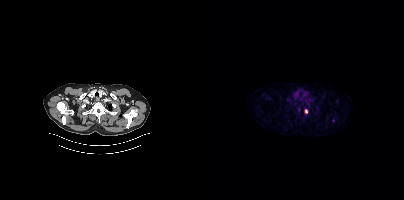
Coordinates are pixels of the whole 404×200 image, on the PET (right) panel. (showing 1 of 2 foci) PSMA-avid tumor lesion bounding box (x1, y1, x2, y2): x1=305 y1=109 x2=307 y2=113. Two-panel axial: CT | PSMA PET, [18F]PSMA-1007 tracer.